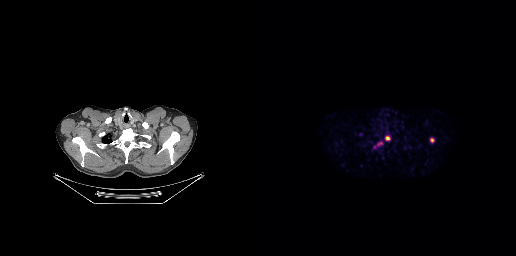
Technique: Two-panel axial: CT | PSMA PET, 18F tracer. acquired on GE Discovery 690.
Findings: Coordinates are pixels of the whole 516×256 image, on the PET (right) panel. (showing 3 of 5 foci) PSMA-avid tumor lesion bounding boxes (x0, y0)-(x1, y1): (385, 135)-(390, 140) | (430, 138)-(434, 142) | (377, 142)-(382, 145).